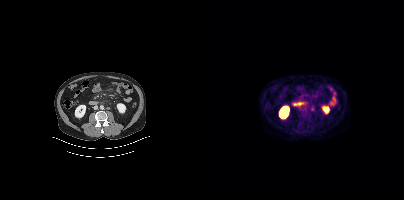
Coordinates are pixels of the whole 404×200 image, on the PET (right) panel. Small PSMA-avid focus (2 to 4 PET voxels across) near (center x, center y): (311, 109).